Left: CT. Right: PSMA PET, same axial level, [18F]PSMA-1007 tracer. Acquired on GE Discovery 690.
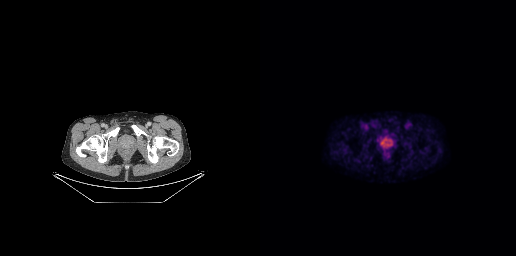
Coordinates are pixels of the whole 516×256 image, on the PET (right) panel. PSMA-avid tumor lesion bounding boxes:
| # | x0 | y0 | x1 | y1 |
|---|---|---|---|---|
| 1 | 378 | 135 | 393 | 150 |